- a rectangular privacy mask was applied before release
- Left: CT. Right: PSMA PET, same axial level, 68Ga-PSMA tracer
- acquired on Siemens Biograph 64-4R TruePoint
- PET matrix 168×168, 4.1 mm in-plane voxel size
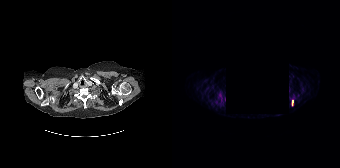
Findings: Coordinates are pixels of the whole 340×168 image, on the PET (right) panel. PSMA-avid tumor lesion bounding box (x0,y0,x1,y1): [292,100,293,105].